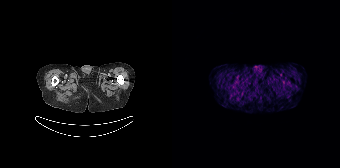
Paired axial CT (left) and PSMA PET (right), 68Ga-PSMA tracer. Acquired on Siemens Biograph 64-4R TruePoint. Slice position z = -1360 mm. Negative for PSMA-avid disease on this slice.